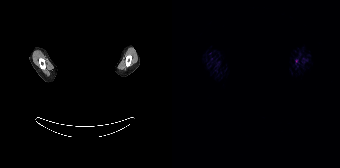
Facial anatomy redacted by setting a rectangular region of the head to black. Left: CT. Right: PSMA PET, same axial level, 68Ga-PSMA tracer. Slice position z = -25 mm. No tumor lesions annotated on this slice.